Two-panel axial: CT | PSMA PET, 68Ga tracer. Acquired on GE Discovery 690. PET matrix 256×256, 2.7 mm in-plane voxel size.
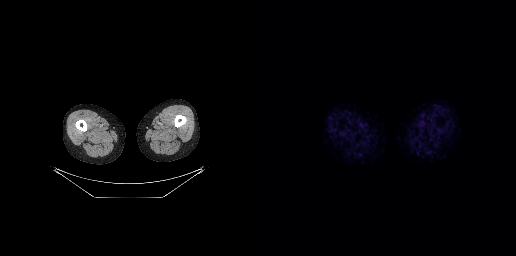
No tumor lesions annotated on this slice.